- Left: CT. Right: PSMA PET, same axial level, 18F tracer
- acquired on Siemens Biograph mCT Flow 20
- PET matrix 200×200, 4.1 mm in-plane voxel size
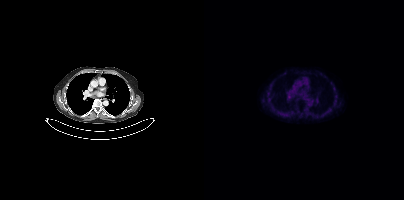
Findings: Negative for PSMA-avid disease on this slice.